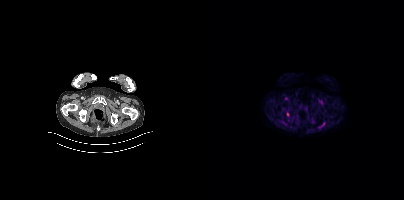
Findings: Coordinates are pixels of the whole 404×200 image, on the PET (right) panel. Small PSMA-avid focus (2 to 4 PET voxels across) near (center x, center y): (287, 114).
Technique: Two-panel axial: CT | PSMA PET, 18F tracer.